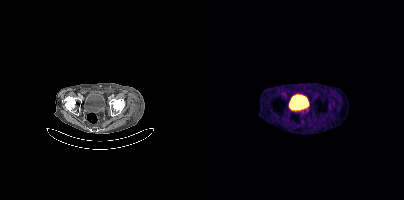
Left: CT. Right: PSMA PET, same axial level, [68Ga]Ga-PSMA-11 tracer. Slice 83 of 413. PET matrix 200×200, 4.1 mm in-plane voxel size.
Coordinates are pixels of the whole 404×200 image, on the PET (right) panel. PSMA-avid tumor lesion bounding boxes:
| # | x0 | y0 | x1 | y1 |
|---|---|---|---|---|
| 1 | 301 | 109 | 307 | 111 |